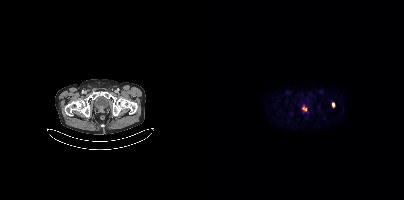
Coordinates are pixels of the whole 404×200 image, on the PET (right) panel. PSMA-avid tumor lesion bounding box (x0, y0)-(x1, y1): (303, 106)-(308, 112). Small PSMA-avid focus (2 to 4 PET voxels across) near (center x, center y): (333, 104).